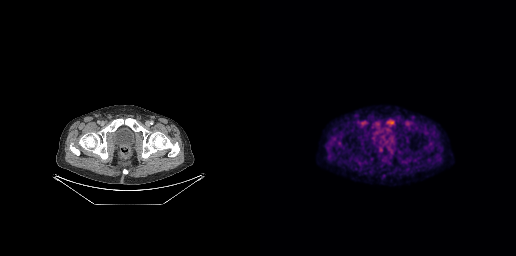
Coordinates are pixels of the whole 516×256 image, on the PET (right) panel. PSMA-avid tumor lesion bounding boxes (x1, y1, x2, y2): x1=386 y1=119 x2=394 y2=126; x1=375 y1=122 x2=379 y2=126.